Two-panel axial: CT | PSMA PET, 18F tracer. PET matrix 256×256, 2.7 mm in-plane voxel size.
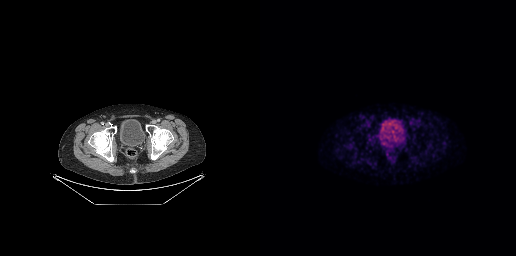
No tumor lesions annotated on this slice.